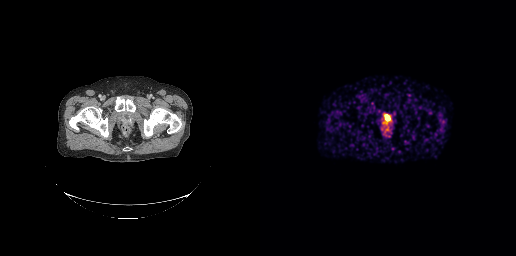
Paired axial CT (left) and PSMA PET (right), 68Ga-PSMA tracer. Coordinates are pixels of the whole 516×256 image, on the PET (right) panel. PSMA-avid tumor lesion bounding box (x0,y0,x1,y1): [384,114,390,121]. Small PSMA-avid focus (2 to 4 PET voxels across) near (center x, center y): (387, 126).